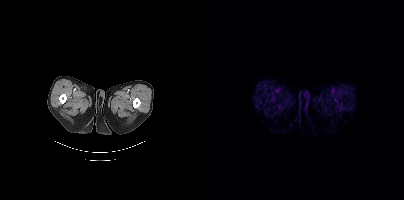
No PSMA-avid tumor lesions on this slice.